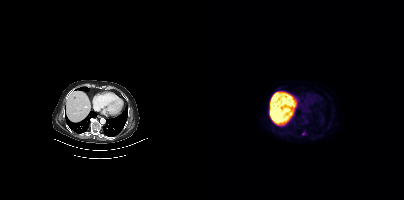
- Two-panel axial: CT | PSMA PET, [18F]PSMA-1007 tracer
- acquired on Siemens Biograph mCT Flow 20
- slice 230 of 377
Findings: Coordinates are pixels of the whole 404×200 image, on the PET (right) panel. Small PSMA-avid focus (2 to 4 PET voxels across) near (center x, center y): (302, 133).